modality: PSMA PET/CT | tracer: [18F]PSMA-1007 | view: axial
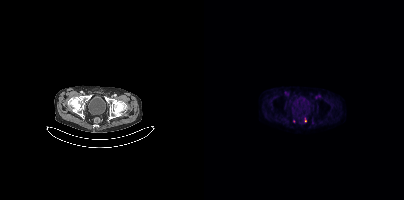
Coordinates are pixels of the whole 404×200 image, on the PET (right) panel. PSMA-avid tumor lesion bounding box (x0,y0,x1,y1): [305,118,306,122]. Small PSMA-avid focus (2 to 4 PET voxels across) near (center x, center y): (293, 121).